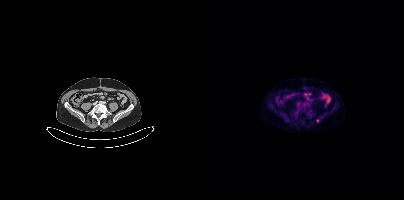
modality: PSMA PET/CT | tracer: 18F-PSMA | view: axial
Coordinates are pixels of the whole 404×200 image, on the PET (right) panel. Small PSMA-avid focus (2 to 4 PET voxels across) near (center x, center y): (317, 120).